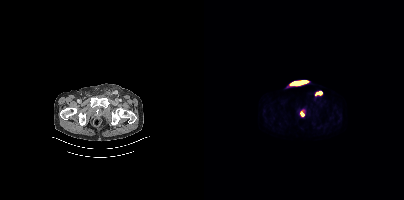
Coordinates are pixels of the whole 404×200 image, on the PET (right) panel. PSMA-avid tumor lesion bounding boxes (x0,y0,x1,y1): [315,91,322,95], [300,111,304,116].